- privacy masking over the head, with the pixels inside a rectangle set to black
- Paired axial CT (left) and PSMA PET (right), 18F tracer
- acquired on Siemens Biograph mCT Flow 20
- PET matrix 200×200, 4.1 mm in-plane voxel size
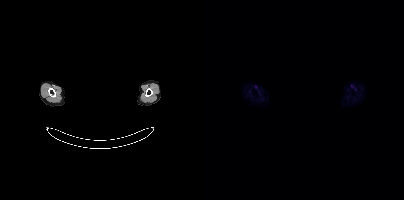
Findings: No tumor lesions annotated on this slice.